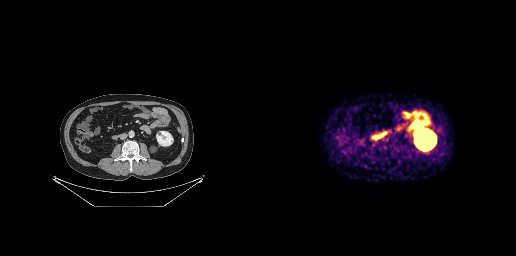
Technique: Paired axial CT (left) and PSMA PET (right), 68Ga tracer. PET matrix 256×256, 2.7 mm in-plane voxel size.
Findings: This slice has no annotated PSMA-avid lesion.